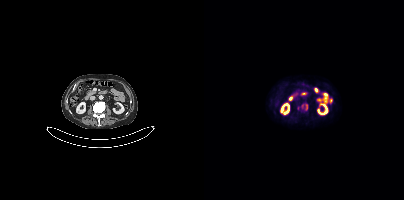
Coordinates are pixels of the whole 404×200 image, on the PET (right) panel. PSMA-avid tumor lesion bounding boxes (partial; 1 more focus not listed):
| # | x0 | y0 | x1 | y1 |
|---|---|---|---|---|
| 1 | 301 | 104 | 307 | 110 |
Two-panel axial: CT | PSMA PET, 18F-PSMA tracer. Slice 164 of 391. PET matrix 200×200, 4.1 mm in-plane voxel size.